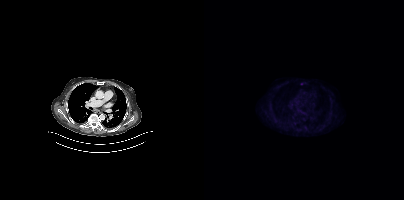
{"modality":"PSMA PET/CT","view":"axial","tracer":"[18F]PSMA-1007","image_size":[404,200],"boxes_on":"pet_panel","coord_format":"x0,y0,x1,y1","partial":true,"lesion_bboxes":[]}